De-identified by setting a box covering the face to black before release.
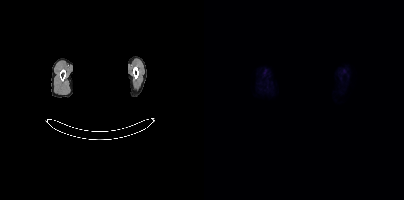
Negative for PSMA-avid disease on this slice.